de-identification: head region blacked out before release | modality: PSMA PET/CT | tracer: [18F]PSMA-1007 | view: axial | PET matrix: 200×200
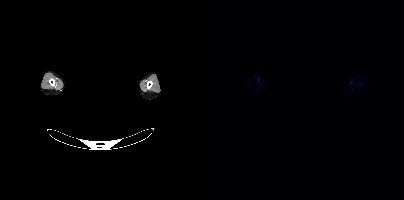
No tumor lesions annotated on this slice.